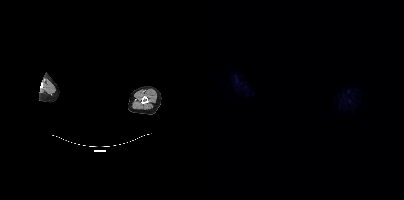
This slice has no annotated PSMA-avid lesion. Left: CT. Right: PSMA PET, same axial level, [18F]PSMA-1007 tracer. Acquired on Siemens Biograph mCT Flow 20. PET matrix 200×200, 4.1 mm in-plane voxel size. The face region was removed for patient privacy by blanking a rectangle over the head.